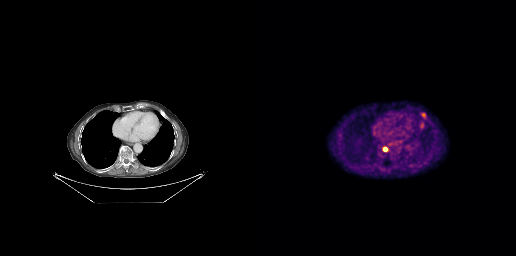
Paired axial CT (left) and PSMA PET (right), 18F-PSMA tracer. Slice 173 of 263.
Coordinates are pixels of the whole 516×256 image, on the PET (right) panel. PSMA-avid tumor lesion bounding boxes:
| # | x0 | y0 | x1 | y1 |
|---|---|---|---|---|
| 1 | 421 | 113 | 425 | 118 |
| 2 | 383 | 147 | 387 | 151 |